Paired axial CT (left) and PSMA PET (right), [18F]PSMA-1007 tracer. Slice position z = -856 mm. PET matrix 168×168, 4.1 mm in-plane voxel size.
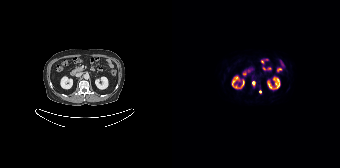
Coordinates are pixels of the whole 340×168 image, on the PET (right) panel. PSMA-avid tumor lesion bounding box (x0,y0,x1,y1): [252,81,255,85]. Small PSMA-avid focus (2 to 4 PET voxels across) near (center x, center y): (260, 91).